Left: CT. Right: PSMA PET, same axial level, [68Ga]Ga-PSMA-11 tracer. Acquired on GE Discovery 690. Slice position z = -628 mm. PET matrix 256×256, 2.7 mm in-plane voxel size.
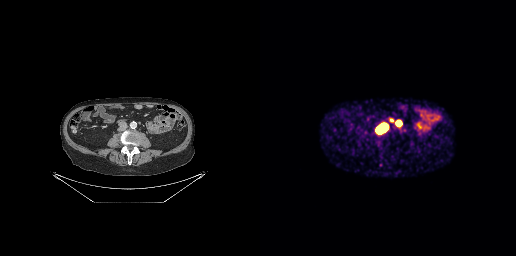
Coordinates are pixels of the whole 516×256 image, on the PET (right) panel. PSMA-avid tumor lesion bounding boxes (x0,y0,x1,y1): [377,125,386,132]; [396,121,401,125]. Small PSMA-avid focus (2 to 4 PET voxels across) near (center x, center y): (391, 120).